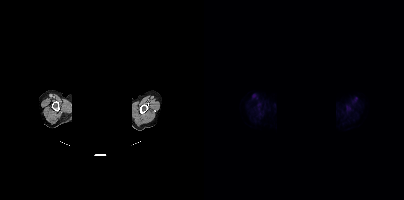
{"modality":"PSMA PET/CT","view":"axial","tracer":"18F-PSMA","image_size":[404,200],"boxes_on":"pet_panel","coord_format":"x0,y0,x1,y1","lesion_bboxes":[],"small_foci_centers":[[356,99]],"de-identification":"face masked with black rectangle"}